modality: PSMA PET/CT | tracer: 18F-PSMA | view: axial
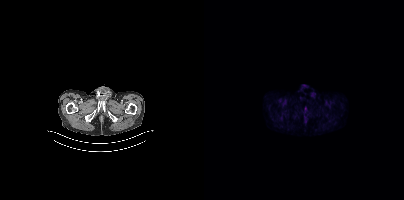
No PSMA-avid tumor lesions on this slice.